Left: CT. Right: PSMA PET, same axial level, [68Ga]Ga-PSMA-11 tracer. Slice 144 of 195.
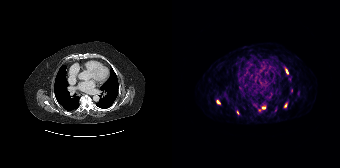
Coordinates are pixels of the whole 340×168 image, on the PET (right) panel. PSMA-avid tumor lesion bounding boxes (x1, y1, x2, y2): x1=286 y1=69 x2=288 y2=73; x1=285 y1=103 x2=287 y2=107. Small PSMA-avid foci (2 to 4 PET voxels across) near (center x, center y): (218, 101); (263, 107); (237, 112).